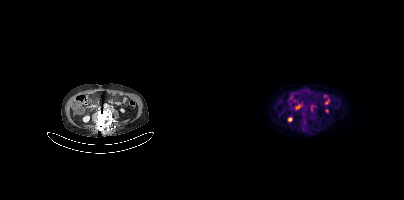
Two-panel axial: CT | PSMA PET, 18F tracer. PET matrix 200×200, 4.1 mm in-plane voxel size. Coordinates are pixels of the whole 404×200 image, on the PET (right) panel. PSMA-avid tumor lesion bounding box (x1, y1, x2, y2): x1=310 y1=104 x2=316 y2=112.